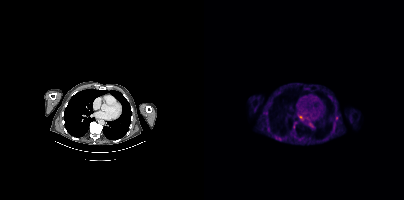
{"modality":"PSMA PET/CT","view":"axial","tracer":"18F-PSMA","image_size":[404,200],"boxes_on":"pet_panel","coord_format":"x0,y0,x1,y1","lesion_bboxes":[],"small_foci_centers":[[336,118]]}